Paired axial CT (left) and PSMA PET (right), 18F-PSMA tracer. Acquired on Siemens Biograph mCT Flow 20. PET matrix 200×200, 4.1 mm in-plane voxel size.
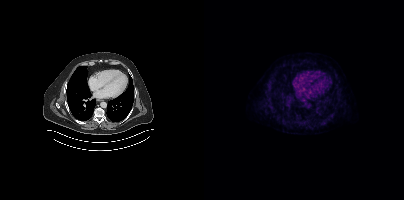
No tumor lesions annotated on this slice.